Technique: Left: CT. Right: PSMA PET, same axial level, [68Ga]Ga-PSMA-11 tracer. PET matrix 256×256, 2.7 mm in-plane voxel size.
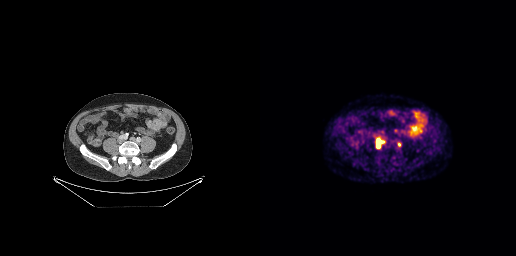
Findings: Coordinates are pixels of the whole 516×256 image, on the PET (right) panel. PSMA-avid tumor lesion bounding boxes (x0,y0,x1,y1): [376,137,384,148], [397,142,401,146]. Small PSMA-avid focus (2 to 4 PET voxels across) near (center x, center y): (395, 130).